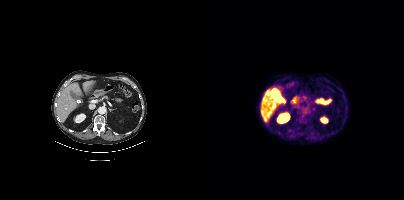
Negative for PSMA-avid disease on this slice. Paired axial CT (left) and PSMA PET (right), [18F]PSMA-1007 tracer.